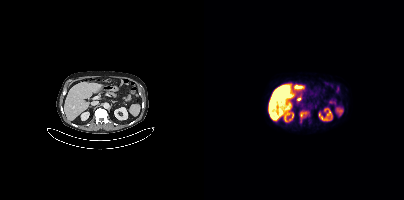
Coordinates are pixels of the whole 404×200 image, on the PET (right) panel. PSMA-avid tumor lesion bounding box (x1, y1, x2, y2): x1=300 y1=111 x2=308 y2=121.